Two-panel axial: CT | PSMA PET, 18F tracer. PET matrix 200×200, 4.1 mm in-plane voxel size.
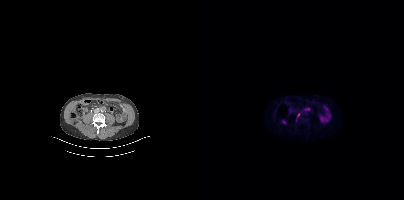
Coordinates are pixels of the whole 404×200 image, on the PET (right) panel. PSMA-avid tumor lesion bounding boxes:
| # | x0 | y0 | x1 | y1 |
|---|---|---|---|---|
| 1 | 304 | 108 | 309 | 110 |
Small PSMA-avid focus (2 to 4 PET voxels across) near (center x, center y): (283, 121).